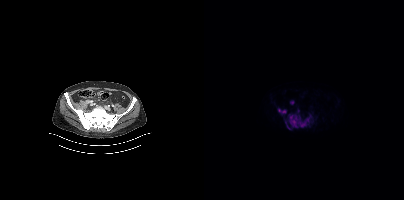
Left: CT. Right: PSMA PET, same axial level, [18F]PSMA-1007 tracer. Coordinates are pixels of the whole 404×200 image, on the PET (right) panel. PSMA-avid tumor lesion bounding boxes (x0, y0)-(x1, y1): (285, 112)-(312, 128) / (279, 110)-(286, 113). Small PSMA-avid focus (2 to 4 PET voxels across) near (center x, center y): (312, 121).